- Two-panel axial: CT | PSMA PET, 18F-PSMA tracer
- acquired on Siemens Biograph mCT Flow 20
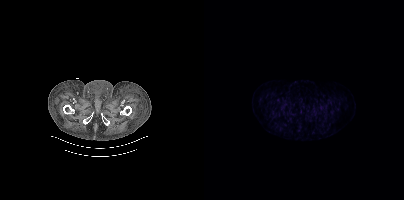
Findings: No tumor lesions annotated on this slice.